Left: CT. Right: PSMA PET, same axial level, 18F-PSMA tracer. Slice position z = -835 mm. A rectangle over the head was blacked out to remove identifiable facial features.
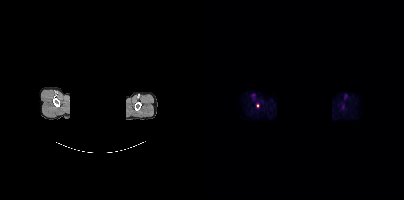
Coordinates are pixels of the whole 404×200 image, on the PET (right) panel. Small PSMA-avid focus (2 to 4 PET voxels across) near (center x, center y): (257, 105).